Technique: Paired axial CT (left) and PSMA PET (right), [18F]PSMA-1007 tracer. PET matrix 200×200, 4.1 mm in-plane voxel size.
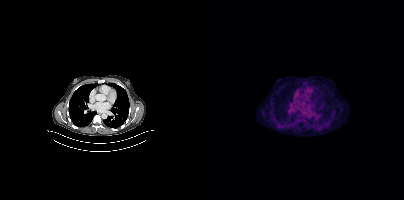
Findings: Negative for PSMA-avid disease on this slice.